- Two-panel axial: CT | PSMA PET, 18F-PSMA tracer
- PET matrix 200×200, 4.1 mm in-plane voxel size
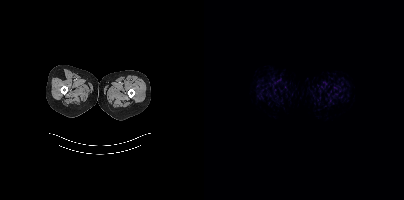
Findings: No PSMA-avid tumor lesions on this slice.